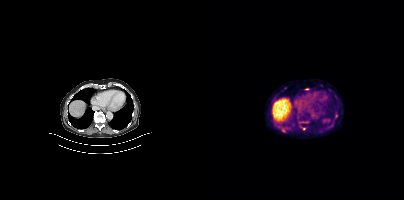
Findings: Coordinates are pixels of the whole 404×200 image, on the PET (right) panel. Small PSMA-avid foci (2 to 4 PET voxels across) near (center x, center y): (284, 131); (306, 88); (304, 128); (336, 116).
Technique: Two-panel axial: CT | PSMA PET, 18F tracer.